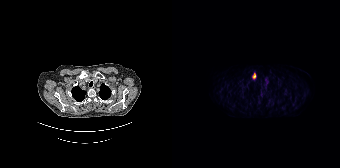
modality: PSMA PET/CT | tracer: 18F | view: axial | PET matrix: 168×168
Coordinates are pixels of the whole 340×168 image, on the PET (right) panel. PSMA-avid tumor lesion bounding box (x0,y0,x1,y1): [252,73,256,78].